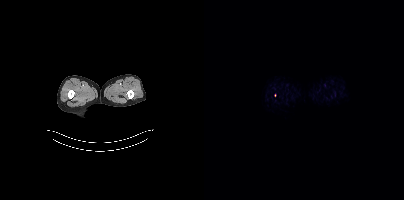
Two-panel axial: CT | PSMA PET, 18F tracer. PET matrix 200×200, 4.1 mm in-plane voxel size. Only PSMA-avid lesion pieces thinner than 2 PET voxels on this slice (not listed).